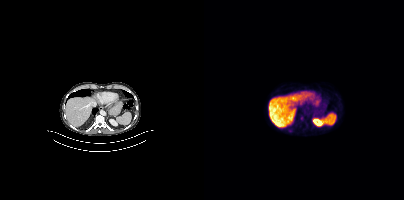
- Two-panel axial: CT | PSMA PET, 18F tracer
- slice position z = -546 mm
- PET matrix 200×200, 4.1 mm in-plane voxel size
Findings: Only PSMA-avid lesion pieces thinner than 2 PET voxels on this slice (not listed).